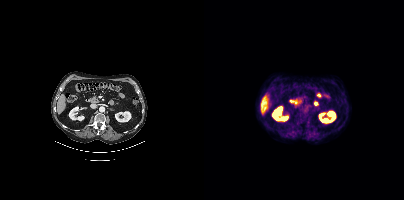
modality: PSMA PET/CT | tracer: [18F]PSMA-1007 | view: axial | PET matrix: 200×200
No tumor lesions annotated on this slice.